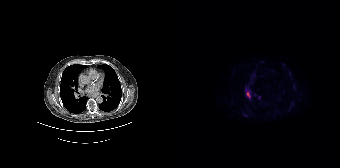
Coordinates are pixels of the whole 340×168 image, on the PET (right) panel. PSMA-avid tumor lesion bounding box (x1, y1, x2, y2): x1=247 y1=92 x2=249 y2=97.